modality: PSMA PET/CT | tracer: 18F | view: axial
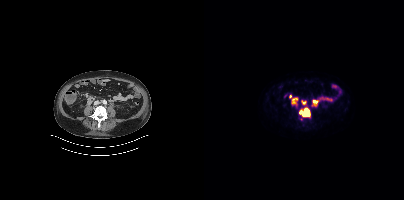
Coordinates are pixels of the whole 404×200 image, on the PET (right) panel. (showing 3 of 4 foci) PSMA-avid tumor lesion bounding box (x0, y0)-(x1, y1): (299, 108)-(309, 116). Small PSMA-avid foci (2 to 4 PET voxels across) near (center x, center y): (304, 102) / (294, 102).